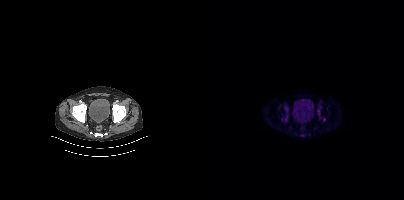
Coordinates are pixels of the whole 404×200 image, on the PET (right) panel. (showing 5 of 7 foci) PSMA-avid tumor lesion bounding boxes (x0, y0)-(x1, y1): (317, 106)-(321, 115); (284, 107)-(288, 112); (284, 115)-(287, 121); (323, 117)-(325, 121). Small PSMA-avid focus (2 to 4 PET voxels across) near (center x, center y): (320, 117).